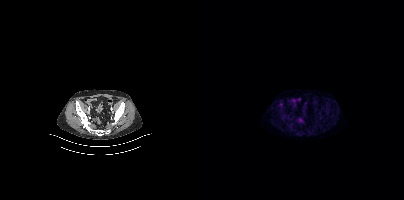
{"image_size":[404,200],"boxes_on":"pet_panel","coord_format":"x0,y0,x1,y1","psma_avid_lesions":false,"modality":"PSMA PET/CT","view":"axial","tracer":"[18F]PSMA-1007"}